- Two-panel axial: CT | PSMA PET, 18F tracer
- PET matrix 200×200, 4.1 mm in-plane voxel size
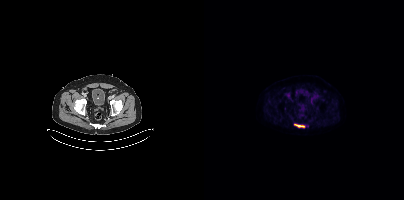
Findings: Coordinates are pixels of the whole 404×200 image, on the PET (right) panel. PSMA-avid tumor lesion bounding box (x0,y0,x1,y1): [294,124,304,127].